modality: PSMA PET/CT | tracer: 68Ga-PSMA | view: axial | PET matrix: 168×168
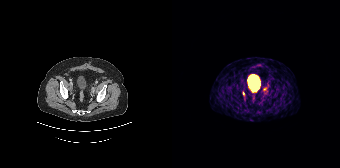
Coordinates are pixels of the whole 340×168 image, on the PET (right) panel. Small PSMA-avid foci (2 to 4 PET voxels across) near (center x, center y): (264, 89) / (243, 93).